Paired axial CT (left) and PSMA PET (right), 18F tracer. Acquired on Siemens Biograph mCT Flow 20. Slice 243 of 385.
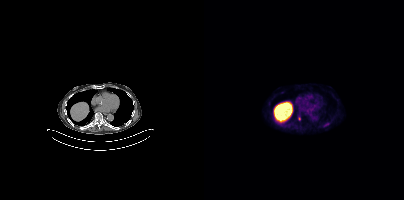
Coordinates are pixels of the whole 404×200 image, on the PET (right) panel. (showing 1 of 2 foci) Small PSMA-avid focus (2 to 4 PET voxels across) near (center x, center y): (299, 118).